Technique: Two-panel axial: CT | PSMA PET, 18F tracer. acquired on Siemens Biograph mCT Flow 20. slice 363 of 508.
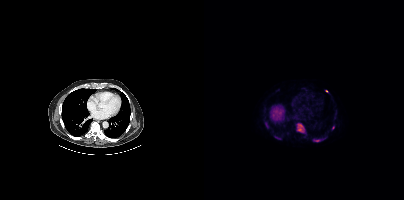
Findings: Coordinates are pixels of the whole 404×200 image, on the PET (right) panel. PSMA-avid tumor lesion bounding boxes (x0, y0)-(x1, y1): (296, 123)-(304, 132) / (313, 139)-(320, 141) / (275, 136)-(281, 139). Small PSMA-avid foci (2 to 4 PET voxels across) near (center x, center y): (326, 91) / (333, 127).